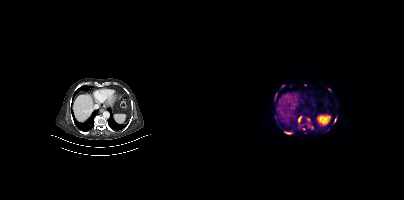
Coordinates are pixels of the whole 404×200 image, on the PET (right) panel. PSMA-avid tumor lesion bounding boxes (partial; 2 more foci not listed):
| # | x0 | y0 | x1 | y1 |
|---|---|---|---|---|
| 1 | 298 | 116 | 301 | 122 |
| 2 | 284 | 131 | 290 | 134 |
| 3 | 274 | 93 | 277 | 98 |
| 4 | 334 | 116 | 337 | 122 |
| 5 | 301 | 128 | 305 | 130 |
Small PSMA-avid foci (2 to 4 PET voxels across) near (center x, center y): (329, 89); (299, 126); (308, 119); (305, 84).
Paired axial CT (left) and PSMA PET (right), 68Ga-PSMA tracer. Acquired on Siemens Biograph mCT Flow 20. PET matrix 200×200, 4.1 mm in-plane voxel size.